Technique: Paired axial CT (left) and PSMA PET (right), 18F-PSMA tracer. acquired on Siemens Biograph mCT Flow 20. slice 155 of 411.
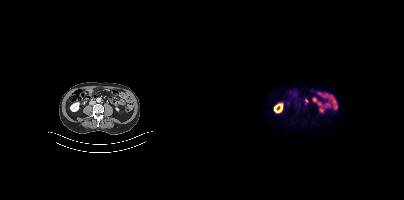
Findings: Coordinates are pixels of the whole 404×200 image, on the PET (right) panel. Small PSMA-avid focus (2 to 4 PET voxels across) near (center x, center y): (306, 100).